- Left: CT. Right: PSMA PET, same axial level, 68Ga tracer
- acquired on GE Discovery 690
- slice position z = -861 mm
- PET matrix 256×256, 2.7 mm in-plane voxel size
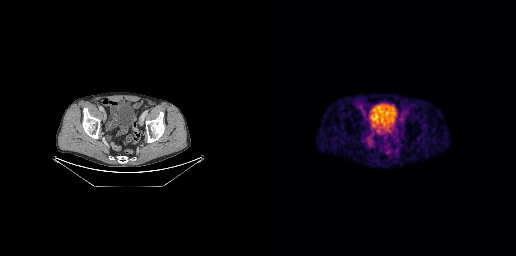
Findings: Negative for PSMA-avid disease on this slice.